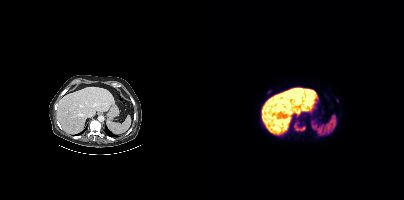
Coordinates are pixels of the whole 404×200 image, on the PET (right) panel. PSMA-avid tumor lesion bounding box (x0,y0,x1,y1): [294,121,305,131]. Small PSMA-avid foci (2 to 4 PET voxels across) near (center x, center y): (268, 91), (337, 100).